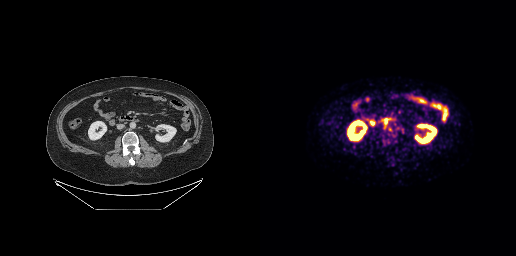
Coordinates are pixels of the whole 516×256 image, on the PET (right) panel. PSMA-avid tumor lesion bounding box (x0, y0)-(x1, y1): (382, 119)-(387, 128).